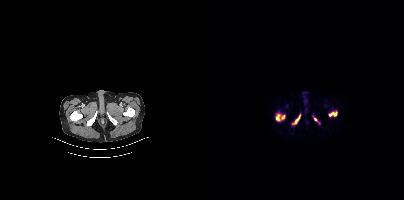
modality: PSMA PET/CT | tracer: 18F-PSMA | view: axial
Coordinates are pixels of the whole 404×200 image, on the PET (right) panel. PSMA-avid tumor lesion bounding boxes (x1, y1, x2, y2): x1=292 y1=115 x2=300 y2=124 | x1=329 y1=111 x2=337 y2=116 | x1=276 y1=114 x2=279 y2=120 | x1=281 y1=115 x2=284 y2=119. Small PSMA-avid focus (2 to 4 PET voxels across) near (center x, center y): (315, 119).